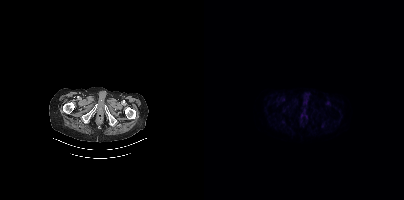
Two-panel axial: CT | PSMA PET, 18F tracer. Acquired on Siemens Biograph mCT Flow 20. Slice 42 of 377. PET matrix 200×200, 4.1 mm in-plane voxel size. No tumor lesions annotated on this slice.